- Paired axial CT (left) and PSMA PET (right), [18F]PSMA-1007 tracer
- acquired on GE Discovery 690
- slice 157 of 299
- PET matrix 256×256, 2.7 mm in-plane voxel size
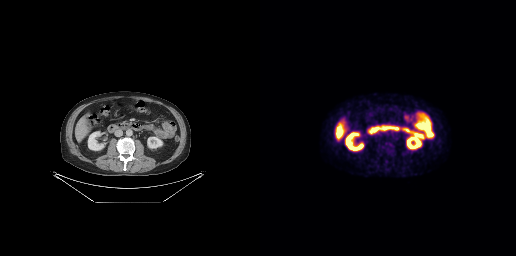
Findings: No tumor lesions annotated on this slice.